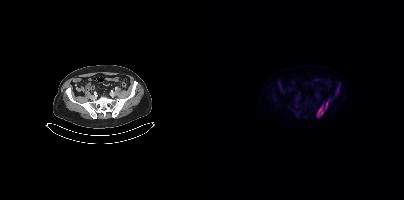
Technique: Paired axial CT (left) and PSMA PET (right), 18F tracer. acquired on Siemens Biograph mCT Flow 20.
Findings: Coordinates are pixels of the whole 404×200 image, on the PET (right) panel. PSMA-avid tumor lesion bounding boxes (x1, y1, x2, y2): x1=317 y1=106 x2=323 y2=117 / x1=325 y1=102 x2=327 y2=108 / x1=337 y1=89 x2=338 y2=93.